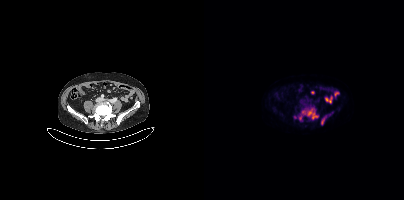
Two-panel axial: CT | PSMA PET, 18F-PSMA tracer. Slice position z = -886 mm. Coordinates are pixels of the whole 404×200 image, on the PET (right) panel. (showing 3 of 4 foci) PSMA-avid tumor lesion bounding boxes (x1, y1, x2, y2): x1=302 y1=108 x2=318 y2=119 / x1=321 y1=115 x2=326 y2=124. Small PSMA-avid focus (2 to 4 PET voxels across) near (center x, center y): (300, 117).